Technique: Paired axial CT (left) and PSMA PET (right), 18F-PSMA tracer. slice position z = -865 mm.
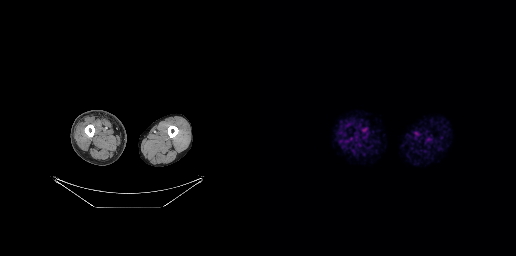
Findings: No PSMA-avid tumor lesions on this slice.